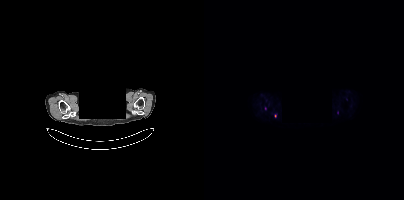
{"modality":"PSMA PET/CT","view":"axial","tracer":"18F","image_size":[404,200],"boxes_on":"pet_panel","coord_format":"x0,y0,x1,y1","partial":true,"lesion_bboxes":[],"small_foci_centers":[[265,108],[337,112]],"de-identification":"head region blanked (face removed)"}